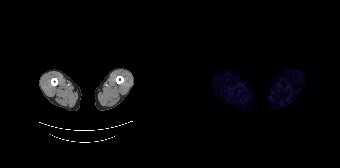
{"modality":"PSMA PET/CT","view":"axial","tracer":"68Ga","image_size":[340,168],"boxes_on":"pet_panel","coord_format":"x0,y0,x1,y1","psma_avid_lesions":false}